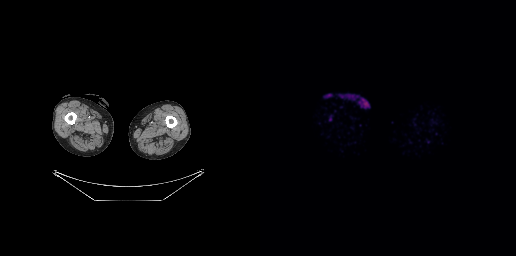
No tumor lesions annotated on this slice.
modality: PSMA PET/CT | tracer: 18F | view: axial